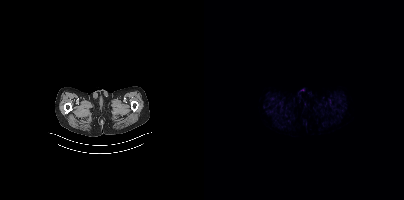
Negative for PSMA-avid disease on this slice.